modality: PSMA PET/CT | tracer: 18F | view: axial
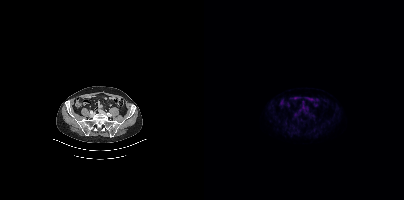
This slice has no annotated PSMA-avid lesion.